Left: CT. Right: PSMA PET, same axial level, 18F tracer. Slice 209 of 403.
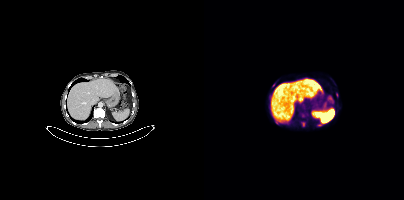
Only PSMA-avid lesion pieces thinner than 2 PET voxels on this slice (not listed).